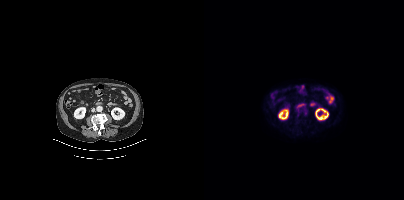
Coordinates are pixels of the whole 404×200 image, on the PET (right) panel. Small PSMA-avid focus (2 to 4 PET voxels across) near (center x, center y): (305, 113).